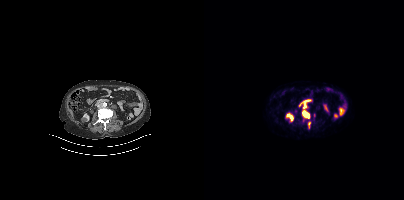
Coordinates are pixels of the whole 404×200 image, on the PET (right) panel. (showing 3 of 4 foci) PSMA-avid tumor lesion bounding boxes (x1, y1, x2, y2): x1=302 y1=102 x2=309 y2=118 / x1=308 y1=122 x2=310 y2=128 / x1=294 y1=109 x2=297 y2=113.